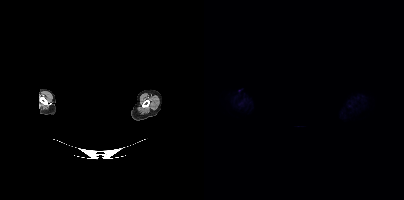
deidentification: privacy mask over head | modality: PSMA PET/CT | tracer: 18F | view: axial
This slice has no annotated PSMA-avid lesion.